Paired axial CT (left) and PSMA PET (right), 18F-PSMA tracer. Slice 224 of 389.
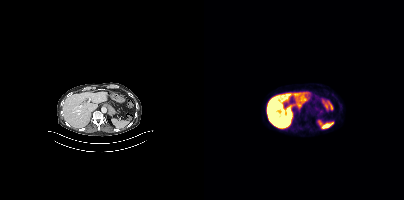
Only PSMA-avid lesion pieces thinner than 2 PET voxels on this slice (not listed).